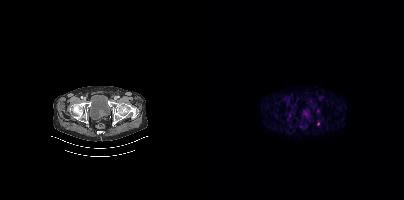
Findings: Coordinates are pixels of the whole 404×200 image, on the PET (right) panel. (showing 1 of 2 foci) Small PSMA-avid focus (2 to 4 PET voxels across) near (center x, center y): (318, 123).
- Two-panel axial: CT | PSMA PET, 18F tracer